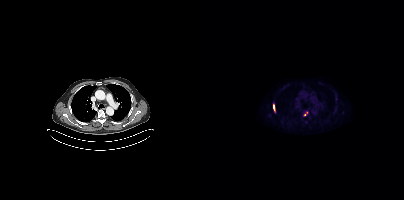
Coordinates are pixels of the whole 404×200 image, on the PET (right) panel. PSMA-avid tumor lesion bounding boxes (x1, y1, x2, y2): x1=305 y1=111 x2=308 y2=115; x1=273 y1=105 x2=274 y2=109.
modality: PSMA PET/CT | tracer: 18F-PSMA | view: axial | PET matrix: 200×200